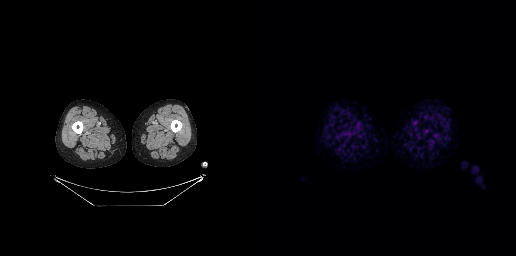
Technique: Paired axial CT (left) and PSMA PET (right), 18F tracer.
Findings: No tumor lesions annotated on this slice.